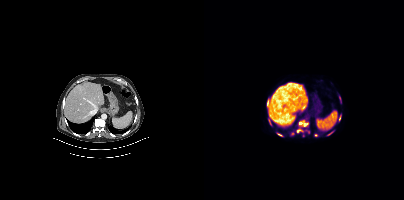
Coordinates are pixels of the whole 404×200 image, on the PET (right) panel. (showing 8 of 9 foci) PSMA-avid tumor lesion bounding boxes (x0,y0,x1,y1): [267,100,268,105] [277,133,282,136] [339,116,340,120] [269,120,271,124]. Small PSMA-avid foci (2 to 4 PET voxels across) near (center x, center y): (305, 124) (300, 123) (315, 135) (298, 130).